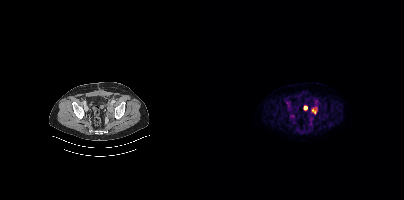
Coordinates are pixels of the whole 404×200 image, on the PET (right) panel. PSMA-avid tumor lesion bounding boxes (x1, y1, x2, y2): x1=311 y1=107 x2=317 y2=114 / x1=303 y1=106 x2=307 y2=110.